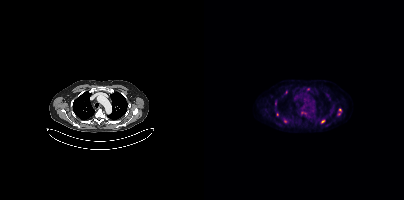
Findings: Coordinates are pixels of the whole 404×200 image, on the PET (right) panel. (showing 5 of 8 foci) Small PSMA-avid foci (2 to 4 PET voxels across) near (center x, center y): (308, 89); (286, 92); (340, 110); (303, 113); (323, 121).
Technique: Paired axial CT (left) and PSMA PET (right), 18F tracer. acquired on Siemens Biograph mCT Flow 20. slice position z = -986 mm.